Technique: Paired axial CT (left) and PSMA PET (right), 18F-PSMA tracer. acquired on Siemens Biograph mCT Flow 20.
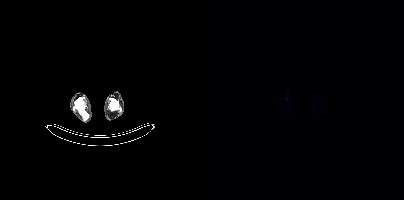
Findings: Negative for PSMA-avid disease on this slice.